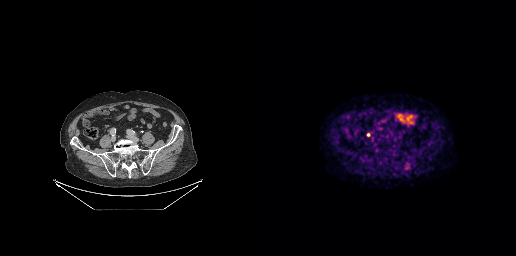
Coordinates are pixels of the whole 516×256 image, on the PET (right) panel. Small PSMA-avid focus (2 to 4 PET voxels across) near (center x, center y): (368, 134). Two-panel axial: CT | PSMA PET, 18F-PSMA tracer.